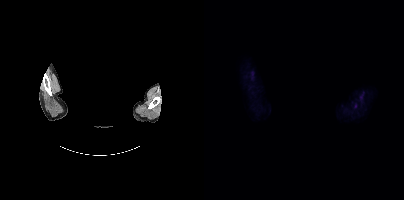
This slice has no annotated PSMA-avid lesion.
Any black rectangle over the head is a privacy mask, not anatomy.